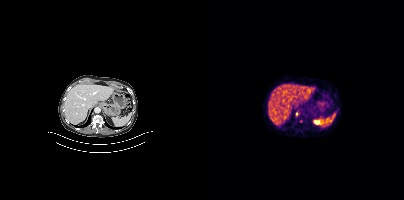
modality: PSMA PET/CT | tracer: [68Ga]Ga-PSMA-11 | view: axial
Coordinates are pixels of the whole 404×200 image, on the PET (right) panel. (showing 1 of 2 foci) Small PSMA-avid focus (2 to 4 PET voxels across) near (center x, center y): (296, 113).